modality: PSMA PET/CT | tracer: [68Ga]Ga-PSMA-11 | view: axial
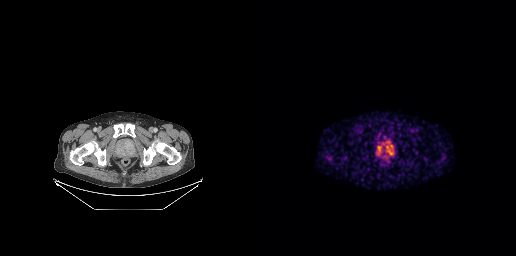
Coordinates are pixels of the whole 516×256 image, on the PET (right) panel. (showing 1 of 2 foci) PSMA-avid tumor lesion bounding box (x1, y1, x2, y2): x1=375 y1=140 x2=394 y2=158.